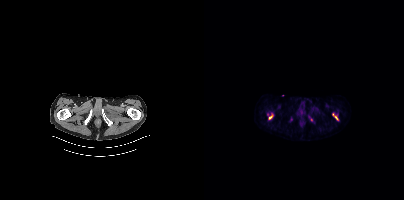
{"image_size":[404,200],"boxes_on":"pet_panel","coord_format":"x0,y0,x1,y1","partial":true,"lesion_bboxes":[[268,114,273,119]],"small_foci_centers":[[336,117],[333,113]],"modality":"PSMA PET/CT","view":"axial","tracer":"[18F]PSMA-1007"}